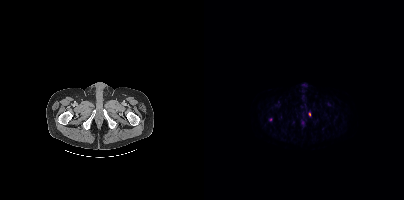
- Left: CT. Right: PSMA PET, same axial level, [18F]PSMA-1007 tracer
- slice position z = -1522 mm
Findings: Coordinates are pixels of the whole 404×200 image, on the PET (right) panel. Small PSMA-avid foci (2 to 4 PET voxels across) near (center x, center y): (309, 114); (270, 119).